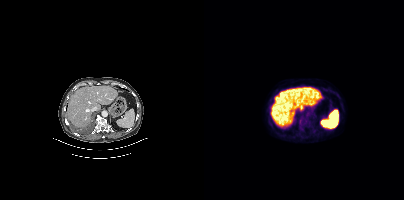
- Two-panel axial: CT | PSMA PET, 18F tracer
- acquired on Siemens Biograph mCT Flow 20
- slice position z = -1150 mm
Findings: Coordinates are pixels of the whole 404×200 image, on the PET (right) panel. PSMA-avid tumor lesion bounding box (x0,y0,x1,y1): [299,119,302,123].